modality: PSMA PET/CT | tracer: [18F]PSMA-1007 | view: axial
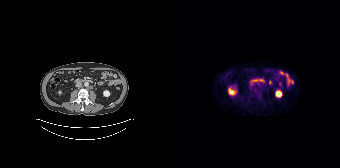
This slice has no annotated PSMA-avid lesion.